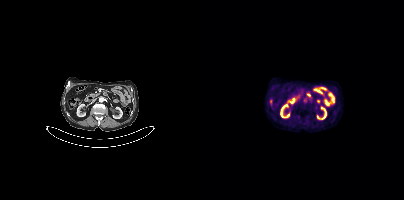
No tumor lesions annotated on this slice.